Paired axial CT (left) and PSMA PET (right), [18F]PSMA-1007 tracer. Slice position z = -1736 mm.
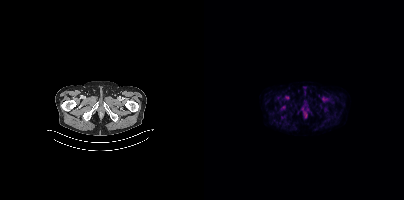
This slice has no annotated PSMA-avid lesion.